Paired axial CT (left) and PSMA PET (right), 18F tracer. Acquired on Siemens Biograph mCT Flow 20. PET matrix 200×200, 4.1 mm in-plane voxel size.
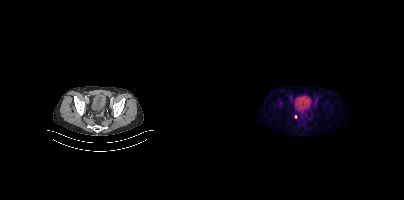
Coordinates are pixels of the whole 404×200 image, on the PET (right) panel. Small PSMA-avid focus (2 to 4 PET voxels across) near (center x, center y): (295, 116).